A rectangle over the head was blacked out to remove identifiable facial features. Paired axial CT (left) and PSMA PET (right), [18F]PSMA-1007 tracer. Acquired on Siemens Biograph mCT Flow 20.
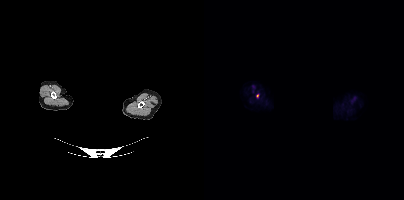
Coordinates are pixels of the whole 404×200 image, on the PET (right) panel. Small PSMA-avid focus (2 to 4 PET voxels across) near (center x, center y): (257, 95).